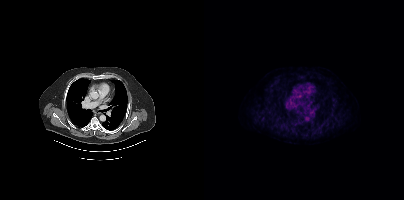
No tumor lesions annotated on this slice. Paired axial CT (left) and PSMA PET (right), [18F]PSMA-1007 tracer. Acquired on Siemens Biograph mCT Flow 20.